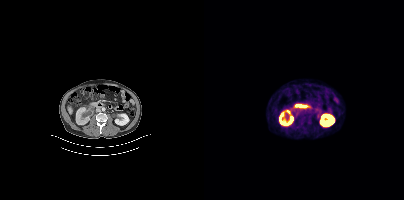
- Two-panel axial: CT | PSMA PET, 18F-PSMA tracer
- slice position z = -787 mm
Findings: This slice has no annotated PSMA-avid lesion.